Technique: Two-panel axial: CT | PSMA PET, 18F tracer. slice 156 of 165.
Note: A rectangular block over the head has been blanked out for de-identification.
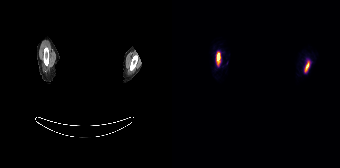
Findings: Coordinates are pixels of the whole 340×168 image, on the PET (right) panel. PSMA-avid tumor lesion bounding boxes (x1, y1, x2, y2): x1=304 y1=61 x2=309 y2=72; x1=216 y1=53 x2=220 y2=63.